Technique: Left: CT. Right: PSMA PET, same axial level, 18F tracer. acquired on Siemens Biograph mCT Flow 20. PET matrix 200×200, 4.1 mm in-plane voxel size.
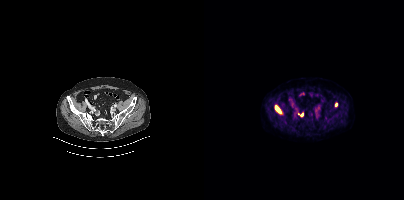
Findings: Coordinates are pixels of the whole 404×200 image, on the PET (right) panel. PSMA-avid tumor lesion bounding box (x1, y1, x2, y2): x1=275 y1=106 x2=280 y2=112. Small PSMA-avid foci (2 to 4 PET voxels across) near (center x, center y): (336, 104) | (302, 114).